Technique: Paired axial CT (left) and PSMA PET (right), [18F]PSMA-1007 tracer. acquired on Siemens Biograph mCT Flow 20. PET matrix 200×200, 4.1 mm in-plane voxel size.
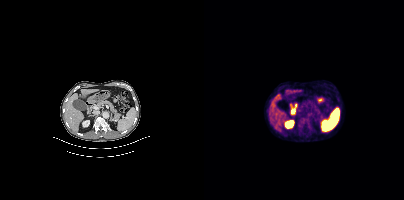
Findings: Coordinates are pixels of the whole 404×200 image, on the PET (right) panel. PSMA-avid tumor lesion bounding box (x1, y1, x2, y2): x1=299 y1=117 x2=312 y2=128.